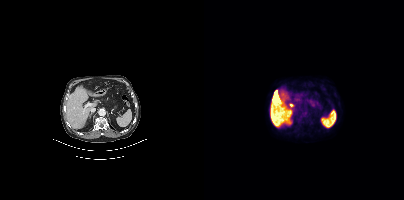
This slice has no annotated PSMA-avid lesion.